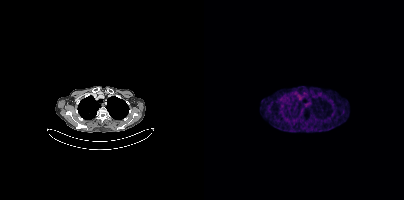
Negative for PSMA-avid disease on this slice.